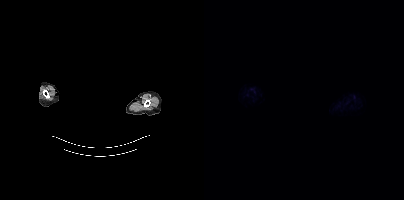
modality: PSMA PET/CT | tracer: 18F | view: axial | PET matrix: 200×200 | de-identification: privacy mask over head
This slice has no annotated PSMA-avid lesion.